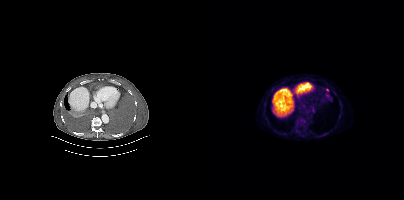
Findings: Coordinates are pixels of the whole 404×200 image, on the PET (right) panel. (showing 3 of 4 foci) PSMA-avid tumor lesion bounding box (x0, y0)-(x1, y1): (311, 108)-(315, 112). Small PSMA-avid foci (2 to 4 PET voxels across) near (center x, center y): (327, 94) | (327, 89).
- Two-panel axial: CT | PSMA PET, 18F tracer
- slice 202 of 344
- PET matrix 200×200, 4.1 mm in-plane voxel size